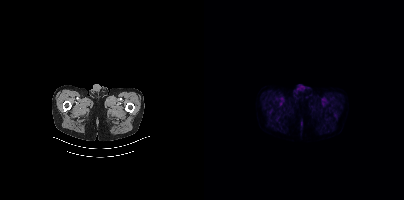
Findings: No tumor lesions annotated on this slice.
Technique: Left: CT. Right: PSMA PET, same axial level, 18F-PSMA tracer. slice position z = -161 mm.